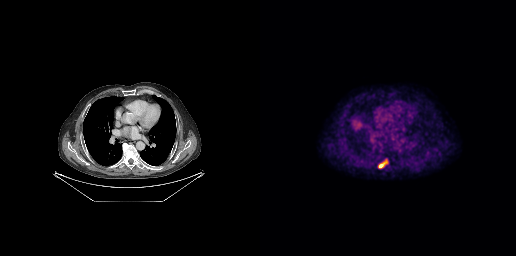
Coordinates are pixels of the whole 516×256 image, on the PET (right) panel. Small PSMA-avid focus (2 to 4 PET voxels across) near (center x, center y): (380, 165).